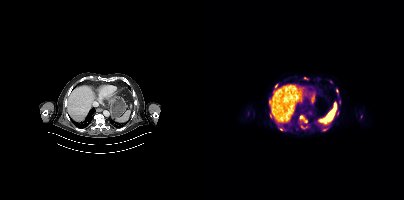
- Paired axial CT (left) and PSMA PET (right), 18F tracer
- acquired on Siemens Biograph mCT Flow 20
- PET matrix 200×200, 4.1 mm in-plane voxel size
Findings: Coordinates are pixels of the whole 404×200 image, on the PET (right) panel. (showing 10 of 14 foci) PSMA-avid tumor lesion bounding boxes (x1, y1, x2, y2): x1=270 y1=114 x2=272 y2=118 | x1=322 y1=128 x2=327 y2=130. Small PSMA-avid foci (2 to 4 PET voxels across) near (center x, center y): (301, 125) | (337, 90) | (274, 91) | (301, 117) | (276, 85) | (281, 129) | (270, 105) | (337, 114).